modality: PSMA PET/CT | tracer: 18F | view: axial | PET matrix: 200×200
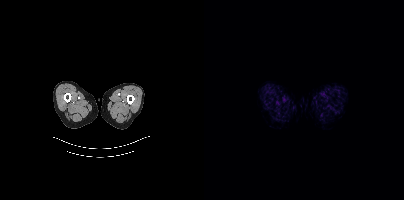
No tumor lesions annotated on this slice.